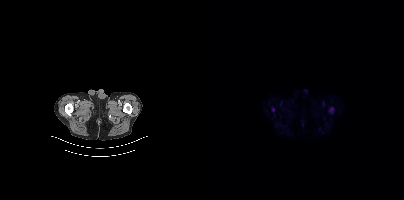
Coordinates are pixels of the whole 404×200 image, on the PET (right) panel. PSMA-avid tumor lesion bounding boxes (partial; 1 more focus not listed):
| # | x0 | y0 | x1 | y1 |
|---|---|---|---|---|
| 1 | 329 | 107 | 333 | 113 |
Two-panel axial: CT | PSMA PET, 18F tracer. PET matrix 200×200, 4.1 mm in-plane voxel size.